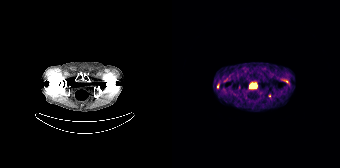
{"modality":"PSMA PET/CT","view":"axial","tracer":"68Ga-PSMA","image_size":[340,168],"boxes_on":"pet_panel","coord_format":"x0,y0,x1,y1","partial":true,"lesion_bboxes":[[283,80,288,82]],"small_foci_centers":[[269,95],[217,86]]}